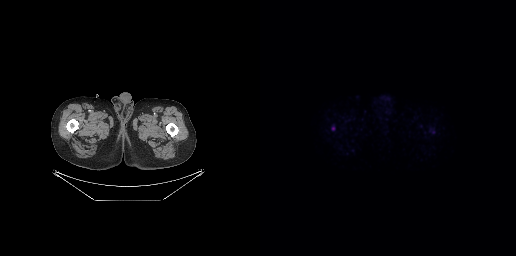
Coordinates are pixels of the whole 516×256 image, on the PET (right) panel. Small PSMA-avid focus (2 to 4 PET voxels across) near (center x, center y): (333, 128).